Paired axial CT (left) and PSMA PET (right), [18F]PSMA-1007 tracer. Slice position z = -1065 mm. PET matrix 200×200, 4.1 mm in-plane voxel size.
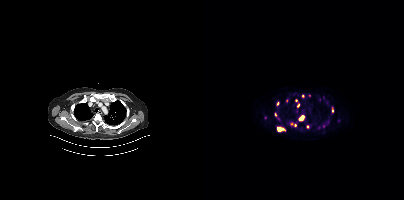
Coordinates are pixels of the whole 404×200 image, on the PET (right) panel. (showing 13 of 15 foci) PSMA-avid tumor lesion bounding boxes (x0, y0)-(x1, y1): (277, 127)-(285, 131); (298, 115)-(304, 121); (331, 106)-(334, 112). Small PSMA-avid foci (2 to 4 PET voxels across) near (center x, center y): (298, 105); (295, 125); (278, 103); (307, 126); (303, 96); (296, 100); (275, 114); (323, 97); (319, 99); (291, 123).